modality: PSMA PET/CT | tracer: 68Ga | view: axial | PET matrix: 200×200
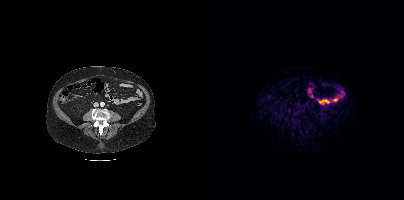
No PSMA-avid tumor lesions on this slice.